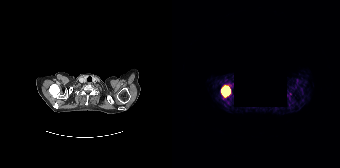
Left: CT. Right: PSMA PET, same axial level, 68Ga-PSMA tracer. Acquired on Siemens Biograph 64-4R TruePoint. Slice 171 of 195. PET matrix 168×168, 4.1 mm in-plane voxel size. De-identified by setting a rectangular region to black. Coordinates are pixels of the whole 340×168 image, on the PET (right) panel. PSMA-avid tumor lesion bounding box (x0,y0,x1,y1): [221,86,230,96].